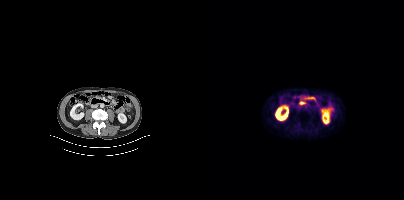
This slice has no annotated PSMA-avid lesion.
modality: PSMA PET/CT | tracer: 18F-PSMA | view: axial